- Left: CT. Right: PSMA PET, same axial level, [18F]PSMA-1007 tracer
- acquired on Siemens Biograph mCT Flow 20
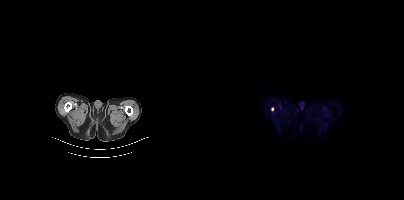
Findings: Coordinates are pixels of the whole 404×200 image, on the PET (right) panel. Small PSMA-avid focus (2 to 4 PET voxels across) near (center x, center y): (272, 108).